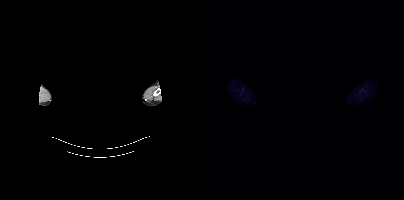
- Two-panel axial: CT | PSMA PET, [18F]PSMA-1007 tracer
- de-identified by setting a box covering the face to black before release
Findings: Negative for PSMA-avid disease on this slice.